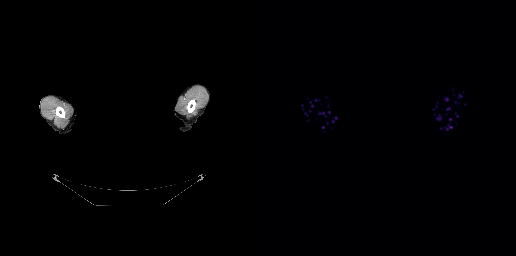
Findings: No PSMA-avid tumor lesions on this slice.
- Paired axial CT (left) and PSMA PET (right), 18F tracer
- slice 263 of 263
- a rectangle over the head was blacked out to remove identifiable facial features